Left: CT. Right: PSMA PET, same axial level, 18F tracer. Acquired on Siemens Biograph mCT Flow 20. PET matrix 200×200, 4.1 mm in-plane voxel size.
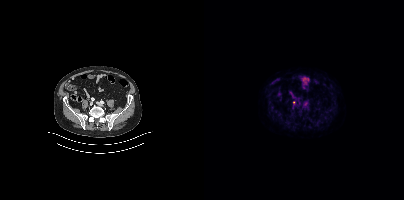
Coordinates are pixels of the whole 404×200 image, on the PET (right) panel. Small PSMA-avid focus (2 to 4 PET voxels across) near (center x, center y): (293, 102).